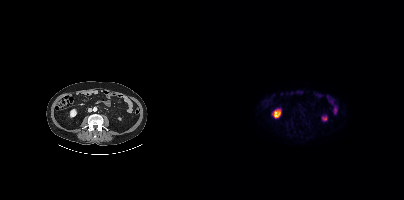
modality: PSMA PET/CT | tracer: 18F-PSMA | view: axial | PET matrix: 200×200
No tumor lesions annotated on this slice.